Two-panel axial: CT | PSMA PET, 18F tracer. Acquired on Siemens Biograph 64-4R TruePoint. Slice 15 of 165.
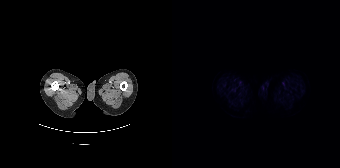
No PSMA-avid tumor lesions on this slice.